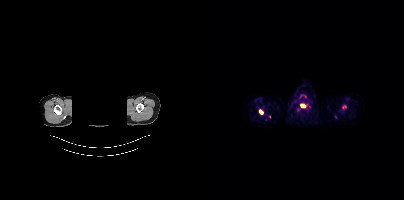
Coordinates are pixels of the whole 404×200 image, on the PET (right) panel. (showing 2 of 5 foci) PSMA-avid tumor lesion bounding boxes (x0,y0,x1,y1): [300,104,305,107], [259,109,263,114].
de-identification: head region blanked (face removed) | modality: PSMA PET/CT | tracer: [18F]PSMA-1007 | view: axial | PET matrix: 200×200